Paired axial CT (left) and PSMA PET (right), 18F-PSMA tracer. Slice 53 of 405. PET matrix 200×200, 4.1 mm in-plane voxel size.
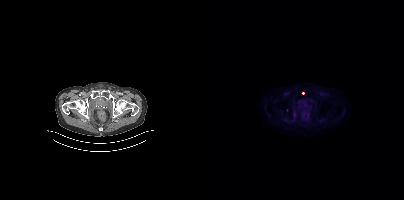
Coordinates are pixels of the whole 404×200 image, on the PET (right) panel. (showing 1 of 3 foci) Small PSMA-avid focus (2 to 4 PET voxels across) near (center x, center y): (302, 92).